Two-panel axial: CT | PSMA PET, 18F-PSMA tracer. Slice 437 of 508.
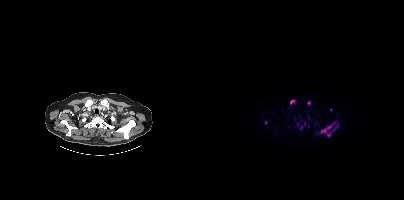
Coordinates are pixels of the whole 404×200 image, on the PET (right) panel. PSMA-avid tumor lesion bounding boxes (partial; 1 more focus not listed):
| # | x0 | y0 | x1 | y1 |
|---|---|---|---|---|
| 1 | 320 | 122 | 338 | 136 |
| 2 | 290 | 100 | 295 | 104 |
Small PSMA-avid foci (2 to 4 PET voxels across) near (center x, center y): (308, 102); (265, 122); (304, 123); (301, 127).